Privacy masking over the head, with the pixels inside a rectangle set to black. Two-panel axial: CT | PSMA PET, [18F]PSMA-1007 tracer. Slice position z = -324 mm.
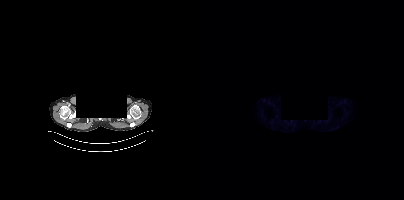
No tumor lesions annotated on this slice.